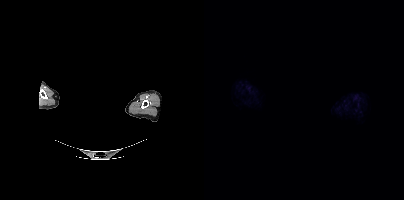
{"image_size":[404,200],"boxes_on":"pet_panel","coord_format":"x0,y0,x1,y1","psma_avid_lesions":false,"modality":"PSMA PET/CT","view":"axial","tracer":"18F","de-identification":"privacy mask over head"}